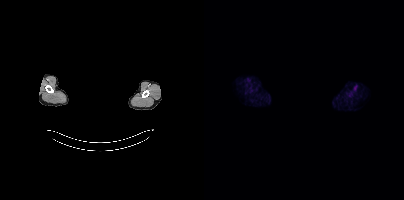
{"modality":"PSMA PET/CT","view":"axial","tracer":"18F","image_size":[404,200],"boxes_on":"pet_panel","coord_format":"x0,y0,x1,y1","psma_avid_lesions":false,"de-identification":"head region blacked out before release"}